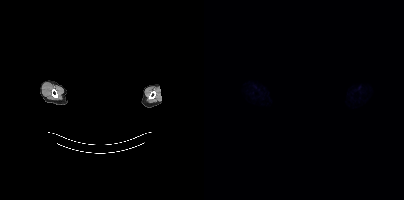
modality: PSMA PET/CT | tracer: [18F]PSMA-1007 | view: axial | redaction: privacy mask over head
This slice has no annotated PSMA-avid lesion.